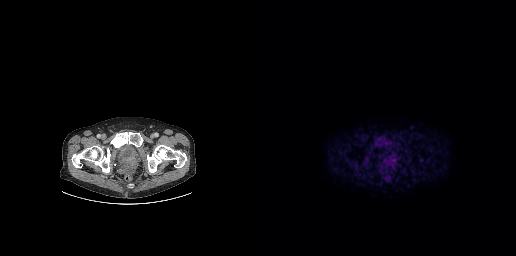
{"modality":"PSMA PET/CT","view":"axial","tracer":"[18F]PSMA-1007","image_size":[516,256],"boxes_on":"pet_panel","coord_format":"x0,y0,x1,y1","lesion_bboxes":[],"small_foci_centers":[[366,167]]}